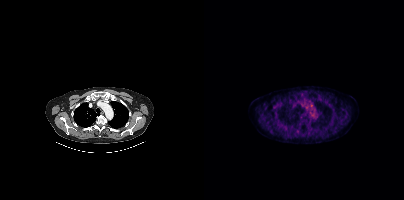
Negative for PSMA-avid disease on this slice.